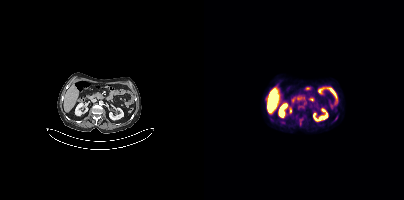
- Two-panel axial: CT | PSMA PET, 18F tracer
- PET matrix 200×200, 4.1 mm in-plane voxel size
Findings: Coordinates are pixels of the whole 404×200 image, on the PET (right) panel. PSMA-avid tumor lesion bounding box (x0,y0,x1,y1): [299,106,303,107]. Small PSMA-avid focus (2 to 4 PET voxels across) near (center x, center y): (301, 120).